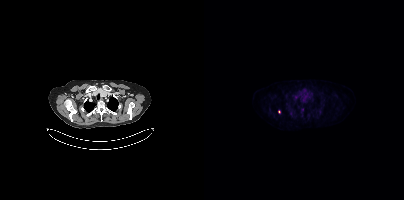
{"modality":"PSMA PET/CT","view":"axial","tracer":"18F","image_size":[404,200],"boxes_on":"pet_panel","coord_format":"x0,y0,x1,y1","partial":true,"lesion_bboxes":[]}